Left: CT. Right: PSMA PET, same axial level, 18F-PSMA tracer.
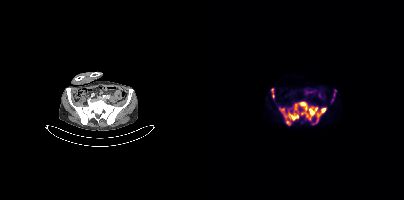
Coordinates are pixels of the whole 404×200 image, on the PET (right) panel. PSMA-avid tumor lesion bounding boxes (partial; 1 more focus not listed):
| # | x0 | y0 | x1 | y1 |
|---|---|---|---|---|
| 1 | 279 | 101 | 326 | 125 |
| 2 | 271 | 88 | 274 | 98 |
| 3 | 333 | 89 | 336 | 96 |
| 4 | 331 | 98 | 333 | 102 |